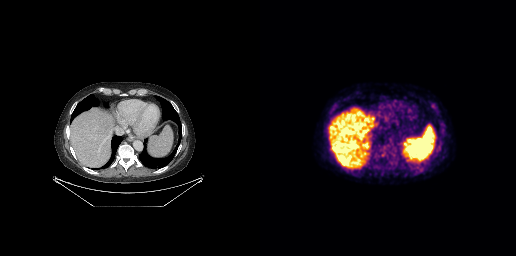
No PSMA-avid tumor lesions on this slice.